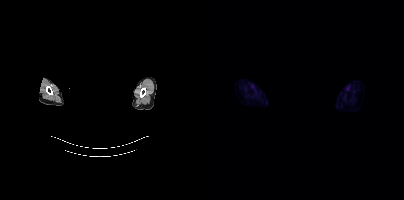
A rectangle over the head was blacked out to remove identifiable facial features. Two-panel axial: CT | PSMA PET, [18F]PSMA-1007 tracer. No tumor lesions annotated on this slice.